Paired axial CT (left) and PSMA PET (right), [18F]PSMA-1007 tracer. Acquired on Siemens Biograph mCT Flow 20. Slice position z = -1121 mm.
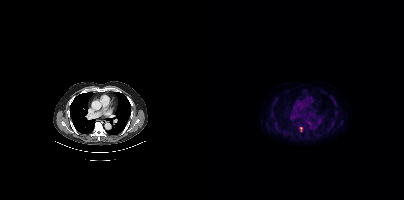
Coordinates are pixels of the whole 404×200 image, on the PET (right) panel. PSMA-avid tumor lesion bounding boxes:
| # | x0 | y0 | x1 | y1 |
|---|---|---|---|---|
| 1 | 300 | 127 | 302 | 131 |